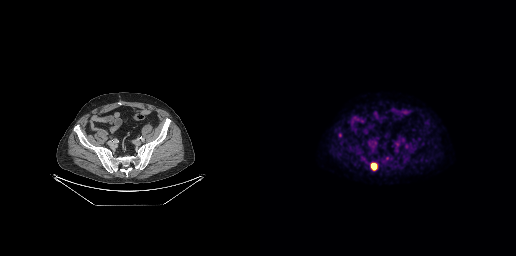
Findings: Coordinates are pixels of the whole 516×256 image, on the PET (right) panel. PSMA-avid tumor lesion bounding boxes (x0, y0)-(x1, y1): (371, 163)-(376, 169) | (338, 133)-(341, 137). Small PSMA-avid focus (2 to 4 PET voxels across) near (center x, center y): (406, 146).
Technique: Two-panel axial: CT | PSMA PET, 18F tracer. slice position z = -642 mm. PET matrix 256×256, 2.7 mm in-plane voxel size.